- Paired axial CT (left) and PSMA PET (right), [68Ga]Ga-PSMA-11 tracer
- acquired on GE Discovery 690
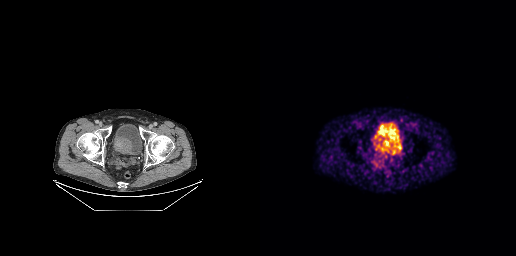
Findings: Only PSMA-avid lesion pieces thinner than 2 PET voxels on this slice (not listed).